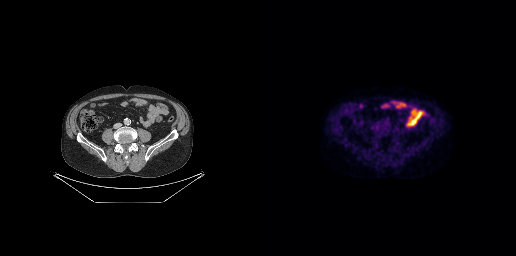
- Paired axial CT (left) and PSMA PET (right), [18F]PSMA-1007 tracer
Findings: This slice has no annotated PSMA-avid lesion.